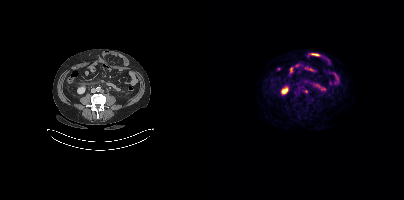
Findings: Coordinates are pixels of the whole 404×200 image, on the PET (right) panel. PSMA-avid tumor lesion bounding box (x0,y0,x1,y1): [304,89,307,93].
Technique: Two-panel axial: CT | PSMA PET, 18F tracer. PET matrix 200×200, 4.1 mm in-plane voxel size.